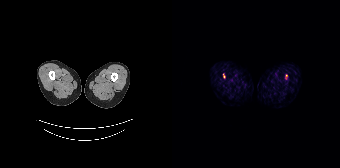
Coordinates are pixels of the whole 340×168 image, on the PET (right) panel. (showing 1 of 3 foci) Small PSMA-avid focus (2 to 4 PET voxels across) near (center x, center y): (286, 75).